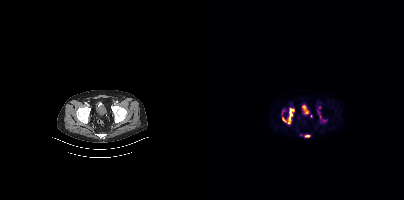
{"modality":"PSMA PET/CT","view":"axial","tracer":"18F-PSMA","image_size":[404,200],"boxes_on":"pet_panel","coord_format":"x0,y0,x1,y1","partial":true,"lesion_bboxes":[[288,109,293,123],[305,135,309,137]],"small_foci_centers":[[283,119]]}